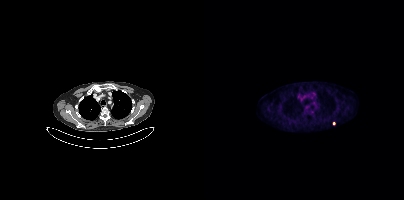
modality: PSMA PET/CT | tracer: 18F | view: axial | PET matrix: 200×200
Coordinates are pixels of the whole 404×200 image, on the PET (right) panel. Small PSMA-avid focus (2 to 4 PET voxels across) near (center x, center y): (333, 123).